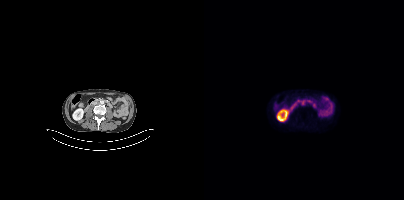
{"modality":"PSMA PET/CT","view":"axial","tracer":"18F","image_size":[404,200],"boxes_on":"pet_panel","coord_format":"x0,y0,x1,y1","lesion_bboxes":[[300,100,305,105]]}